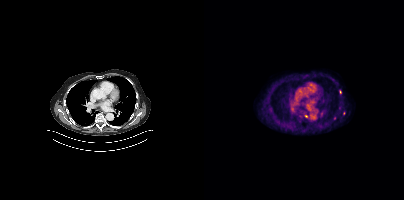
Technique: Two-panel axial: CT | PSMA PET, [18F]PSMA-1007 tracer. slice 287 of 429. PET matrix 200×200, 4.1 mm in-plane voxel size.
Findings: Coordinates are pixels of the whole 404×200 image, on the PET (right) panel. (showing 3 of 4 foci) Small PSMA-avid foci (2 to 4 PET voxels across) near (center x, center y): (306, 116), (340, 91), (334, 118).